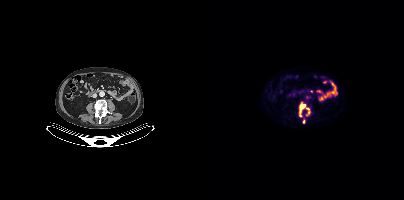
Two-panel axial: CT | PSMA PET, 18F-PSMA tracer. PET matrix 200×200, 4.1 mm in-plane voxel size. Coordinates are pixels of the whole 404×200 image, on the PET (right) panel. PSMA-avid tumor lesion bounding boxes (x0, y0)-(x1, y1): (299, 104)-(305, 116) / (307, 108)-(310, 112) / (303, 119)-(304, 123). Small PSMA-avid focus (2 to 4 PET voxels across) near (center x, center y): (306, 114).